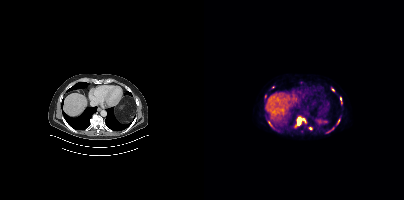
{"modality":"PSMA PET/CT","view":"axial","tracer":"[18F]PSMA-1007","image_size":[404,200],"boxes_on":"pet_panel","coord_format":"x0,y0,x1,y1","partial":true,"lesion_bboxes":[[295,118,305,126]],"small_foci_centers":[[332,89],[340,99]]}